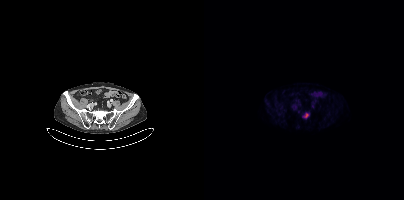
Left: CT. Right: PSMA PET, same axial level, 18F tracer. Slice position z = -136 mm. PET matrix 200×200, 4.1 mm in-plane voxel size. Coordinates are pixels of the whole 404×200 image, on the PET (right) panel. PSMA-avid tumor lesion bounding box (x0,y0,x1,y1): [303,113,308,118].